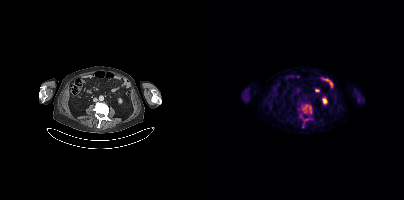
{"image_size":[404,200],"boxes_on":"pet_panel","coord_format":"x0,y0,x1,y1","partial":true,"lesion_bboxes":[[301,104,312,113],[304,119,308,121]],"modality":"PSMA PET/CT","view":"axial","tracer":"[18F]PSMA-1007"}